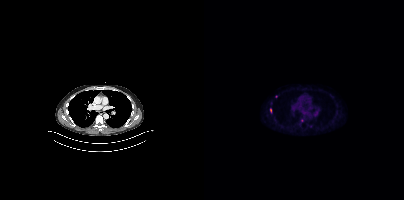
{"image_size":[404,200],"boxes_on":"pet_panel","coord_format":"x0,y0,x1,y1","lesion_bboxes":[],"small_foci_centers":[[302,120],[276,96],[270,110]],"modality":"PSMA PET/CT","view":"axial","tracer":"[18F]PSMA-1007"}